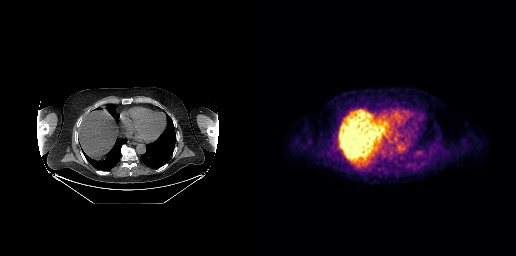
No tumor lesions annotated on this slice. Left: CT. Right: PSMA PET, same axial level, 18F tracer. Slice 174 of 263. PET matrix 256×256, 2.7 mm in-plane voxel size.